Paired axial CT (left) and PSMA PET (right), 18F tracer. Slice 274 of 407.
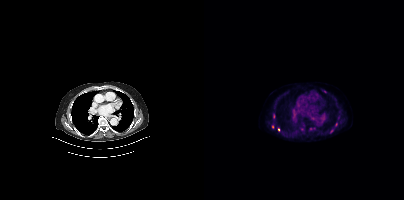
Coordinates are pixels of the whole 404×200 image, on the PET (right) panel. PSMA-avid tumor lesion bounding boxes (partial; 1 more focus not listed):
| # | x0 | y0 | x1 | y1 |
|---|---|---|---|---|
| 1 | 273 | 114 | 275 | 118 |
Small PSMA-avid foci (2 to 4 PET voxels across) near (center x, center y): (311, 129); (302, 129); (272, 127); (278, 129); (331, 131); (325, 91).